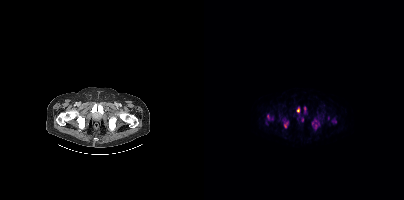
Coordinates are pixels of the whole 404×200 image, on the PET (right) panel. PSMA-avid tumor lesion bounding boxes (partial; 1 more focus not listed):
| # | x0 | y0 | x1 | y1 |
|---|---|---|---|---|
| 1 | 267 | 114 | 273 | 120 |
| 2 | 332 | 119 | 336 | 123 |
| 3 | 284 | 122 | 288 | 127 |
| 4 | 297 | 108 | 299 | 112 |
| 5 | 304 | 107 | 305 | 111 |
Small PSMA-avid foci (2 to 4 PET voxels across) near (center x, center y): (315, 126); (302, 120); (312, 123); (315, 120).
Left: CT. Right: PSMA PET, same axial level, 18F-PSMA tracer. Slice 136 of 508.